modality: PSMA PET/CT | tracer: 18F-PSMA | view: axial | PET matrix: 256×256
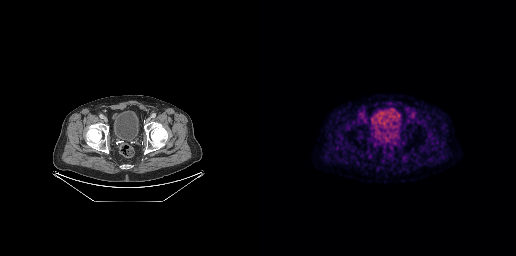
Negative for PSMA-avid disease on this slice.